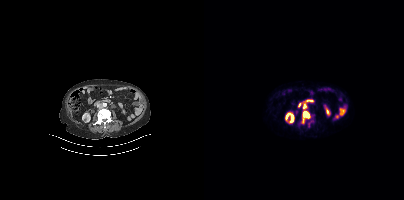
Coordinates are pixels of the whole 404×200 image, on the PET (right) panel. (showing 3 of 5 foci) PSMA-avid tumor lesion bounding boxes (x0,y0,x1,y1): [303,111,310,118]; [303,103,307,109]; [301,119,305,123].